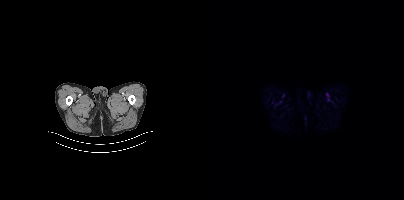
{"modality":"PSMA PET/CT","view":"axial","tracer":"18F","image_size":[404,200],"boxes_on":"pet_panel","coord_format":"x0,y0,x1,y1","psma_avid_lesions":false}